Technique: Two-panel axial: CT | PSMA PET, [18F]PSMA-1007 tracer. slice position z = -1582 mm. PET matrix 200×200, 4.1 mm in-plane voxel size.
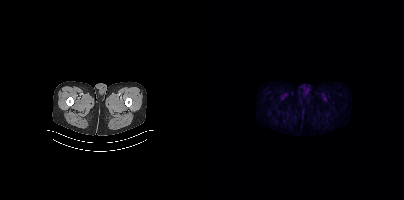
Findings: No PSMA-avid tumor lesions on this slice.